- Two-panel axial: CT | PSMA PET, [68Ga]Ga-PSMA-11 tracer
- acquired on GE Discovery 690
- slice 142 of 263
- PET matrix 256×256, 2.7 mm in-plane voxel size
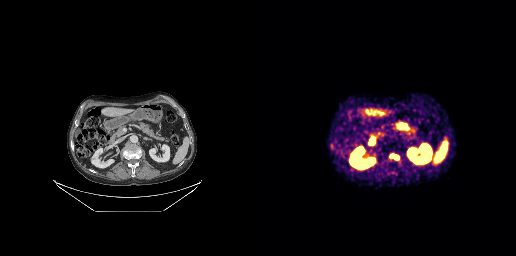
Findings: Coordinates are pixels of the whole 516×256 image, on the PET (right) panel. PSMA-avid tumor lesion bounding box (x1, y1, x2, y2): x1=389 y1=154 x2=399 y2=160. Small PSMA-avid focus (2 to 4 PET voxels across) near (center x, center y): (331, 145).